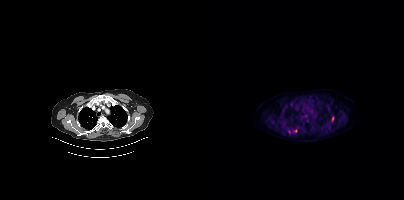
Two-panel axial: CT | PSMA PET, 18F-PSMA tracer. PET matrix 200×200, 4.1 mm in-plane voxel size.
Coordinates are pixels of the whole 404×200 image, on the PET (right) panel. PSMA-avid tumor lesion bounding boxes (partial; 1 more focus not listed):
| # | x0 | y0 | x1 | y1 |
|---|---|---|---|---|
| 1 | 332 | 116 | 333 | 120 |
Small PSMA-avid foci (2 to 4 PET voxels across) near (center x, center y): (295, 130); (289, 131).